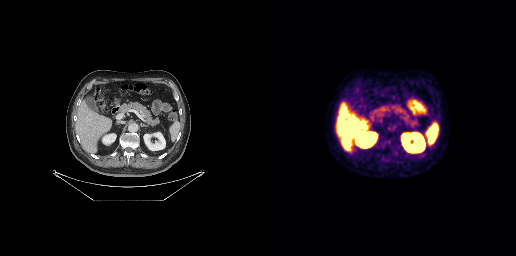
Paired axial CT (left) and PSMA PET (right), 18F-PSMA tracer. Acquired on GE Discovery 690. Slice position z = -615 mm. No tumor lesions annotated on this slice.